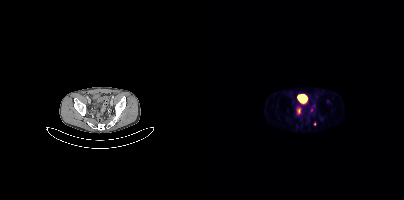
Coordinates are pixels of the whole 404×200 image, on the PET (right) panel. PSMA-avid tumor lesion bounding boxes:
| # | x0 | y0 | x1 | y1 |
|---|---|---|---|---|
| 1 | 296 | 107 | 300 | 113 |
Small PSMA-avid foci (2 to 4 PET voxels across) near (center x, center y): (313, 107); (314, 123); (311, 111).
Left: CT. Right: PSMA PET, same axial level, 68Ga-PSMA tracer. Acquired on Siemens Biograph mCT Flow 20. Slice position z = -1626 mm. PET matrix 200×200, 4.1 mm in-plane voxel size.